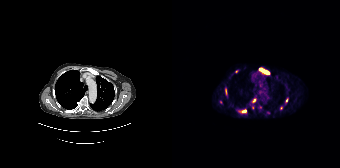
modality: PSMA PET/CT | tracer: 68Ga | view: axial
Coordinates are pixels of the whole 340×168 image, on the PET (right) panel. (showing 8 of 10 foci) PSMA-avid tumor lesion bounding boxes (x0,y0,x1,y1): [259,68,269,73], [252,98,256,102], [241,109,246,112], [286,98,288,102], [225,89,226,93]. Small PSMA-avid foci (2 to 4 PET voxels across) near (center x, center y): (281, 108), (268, 112), (236, 71).